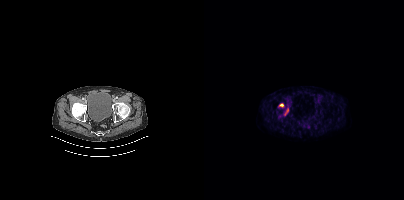
modality: PSMA PET/CT | tracer: [18F]PSMA-1007 | view: axial | PET matrix: 200×200
Coordinates are pixels of the whole 404×200 image, on the PET (right) panel. PSMA-avid tumor lesion bounding boxes (x0, y0)-(x1, y1): (279, 103)-(283, 107) | (284, 108)-(288, 115).